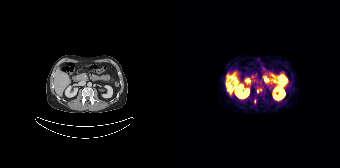
Paired axial CT (left) and PSMA PET (right), [68Ga]Ga-PSMA-11 tracer. Acquired on Siemens Biograph 64-4R TruePoint. Slice 98 of 195. Coordinates are pixels of the whole 340×168 image, on the PET (right) panel. (showing 2 of 3 foci) Small PSMA-avid foci (2 to 4 PET voxels across) near (center x, center y): (257, 91) | (260, 89).